A rectangle over the head was blacked out to remove identifiable facial features.
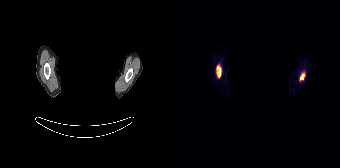
Coordinates are pixels of the whole 340×168 image, on the PET (right) panel. PSMA-avid tumor lesion bounding boxes (x0,y0,x1,y1): [216,64,221,77]; [299,71,305,81].